Technique: Two-panel axial: CT | PSMA PET, 18F-PSMA tracer. acquired on GE Discovery 690. slice 90 of 263.
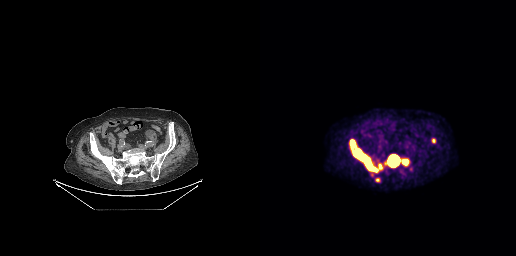
Findings: Coordinates are pixels of the whole 516×256 image, on the PET (right) panel. PSMA-avid tumor lesion bounding boxes (x0,y0,x1,y1): [349,139,408,173], [375,178,379,181], [432,138,435,142]. Small PSMA-avid focus (2 to 4 PET voxels across) near (center x, center y): (371, 174).